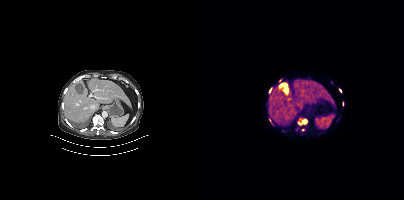
Coordinates are pixels of the whole 404×200 image, on the PET (right) panel. (showing 4 of 7 foci) PSMA-avid tumor lesion bounding boxes (x0, y0)-(x1, y1): (298, 119)-(307, 125); (269, 88)-(271, 92); (339, 88)-(341, 92). Small PSMA-avid focus (2 to 4 PET voxels across) near (center x, center y): (302, 129).